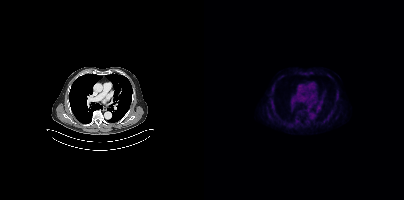
No tumor lesions annotated on this slice.
modality: PSMA PET/CT | tracer: 18F-PSMA | view: axial